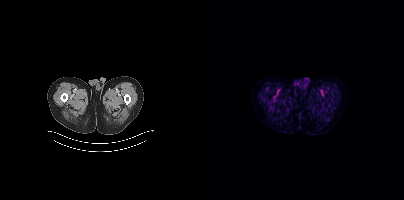
- Paired axial CT (left) and PSMA PET (right), [18F]PSMA-1007 tracer
- slice position z = -1602 mm
- PET matrix 200×200, 4.1 mm in-plane voxel size
Findings: No PSMA-avid tumor lesions on this slice.